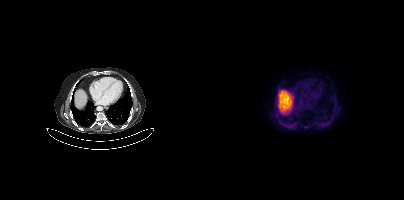
Coordinates are pixels of the whole 404×200 image, on the PET (right) panel. Small PSMA-avid focus (2 to 4 PET voxels across) near (center x, center y): (305, 126).